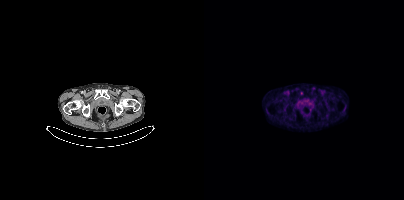
Only PSMA-avid lesion pieces thinner than 2 PET voxels on this slice (not listed).